Technique: Left: CT. Right: PSMA PET, same axial level, 68Ga-PSMA tracer.
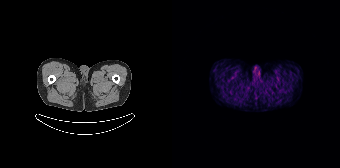
Findings: No tumor lesions annotated on this slice.